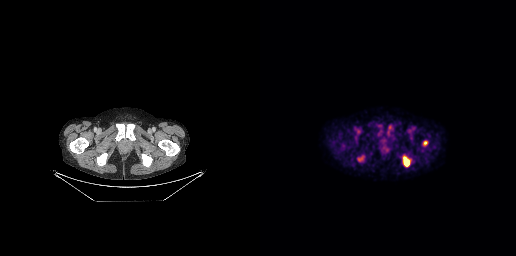
Coordinates are pixels of the whole 516×256 image, on the PET (right) panel. PSMA-avid tumor lesion bounding boxes (x1, y1, x2, y2): x1=403 y1=157 x2=409 y2=166 | x1=423 y1=141 x2=427 y2=145.